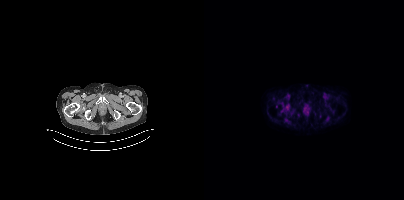
Left: CT. Right: PSMA PET, same axial level, [18F]PSMA-1007 tracer. Slice 55 of 423. Coordinates are pixels of the whole 404×200 image, on the PET (right) panel. Small PSMA-avid focus (2 to 4 PET voxels across) near (center x, center y): (276, 106).